Technique: Two-panel axial: CT | PSMA PET, 18F tracer. acquired on Siemens Biograph mCT Flow 20.
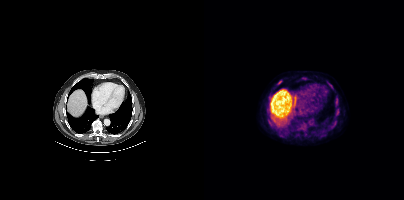
Findings: Coordinates are pixels of the whole 404×200 image, on the PET (right) panel. Small PSMA-avid foci (2 to 4 PET voxels across) near (center x, center y): (338, 111); (278, 83); (331, 86); (337, 99); (328, 82).